Two-panel axial: CT | PSMA PET, [18F]PSMA-1007 tracer. Slice 56 of 452. PET matrix 200×200, 4.1 mm in-plane voxel size.
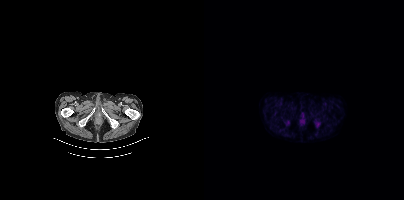
This slice has no annotated PSMA-avid lesion.